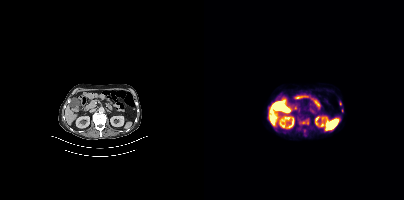
{"modality":"PSMA PET/CT","view":"axial","tracer":"18F","image_size":[404,200],"boxes_on":"pet_panel","coord_format":"x0,y0,x1,y1","partial":true,"lesion_bboxes":[],"small_foci_centers":[[340,103]]}